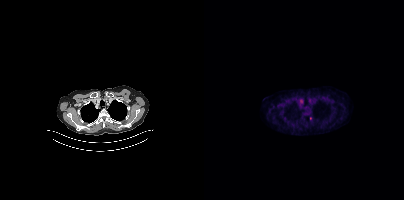
Findings: Only PSMA-avid lesion pieces thinner than 2 PET voxels on this slice (not listed).
Technique: Left: CT. Right: PSMA PET, same axial level, 18F tracer. acquired on Siemens Biograph mCT Flow 20. PET matrix 200×200, 4.1 mm in-plane voxel size.